modality: PSMA PET/CT | tracer: 18F-PSMA | view: axial
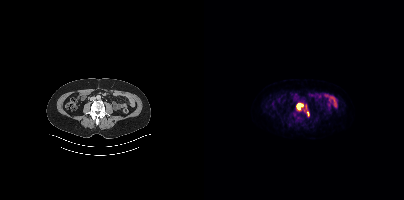
Coordinates are pixels of the whole 404×200 image, on the PET (right) panel. PSMA-avid tumor lesion bounding box (x0, y0)-(x1, y1): (296, 103)-(303, 109). Small PSMA-avid focus (2 to 4 PET voxels across) near (center x, center y): (307, 113).